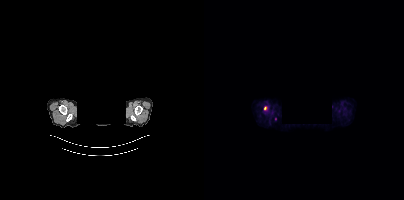
{"modality":"PSMA PET/CT","view":"axial","tracer":"18F","image_size":[404,200],"boxes_on":"pet_panel","coord_format":"x0,y0,x1,y1","deidentification":"rectangular block over head set to black","partial":true,"lesion_bboxes":[[264,106,267,110]]}